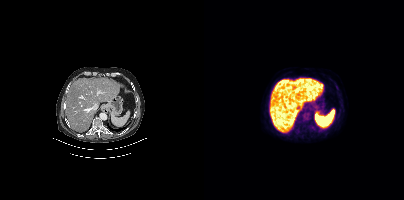
Two-panel axial: CT | PSMA PET, [18F]PSMA-1007 tracer. Negative for PSMA-avid disease on this slice.